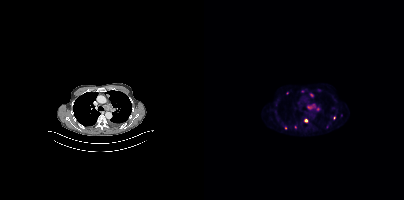
Coordinates are pixels of the whole 404×200 image, on the PET (right) panel. (showing 9 of 12 foci) PSMA-avid tumor lesion bounding boxes (x0,y0,x1,y1): [307,103,316,109]; [310,93,313,97]. Small PSMA-avid foci (2 to 4 PET voxels across) near (center x, center y): (317, 109); (306, 120); (334, 118); (327, 127); (285, 128); (341, 115); (295, 126).